Two-panel axial: CT | PSMA PET, 18F tracer. Slice 300 of 425. PET matrix 200×200, 4.1 mm in-plane voxel size.
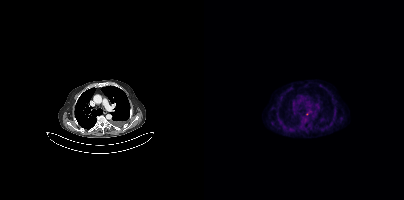
Only PSMA-avid lesion pieces thinner than 2 PET voxels on this slice (not listed).